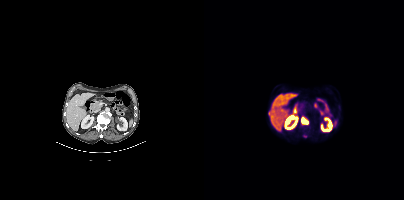
- Two-panel axial: CT | PSMA PET, 18F tracer
- slice position z = -165 mm
- PET matrix 200×200, 4.1 mm in-plane voxel size
Findings: Coordinates are pixels of the whole 404×200 image, on the PET (right) panel. PSMA-avid tumor lesion bounding box (x1, y1, x2, y2): x1=301 y1=118 x2=308 y2=123.